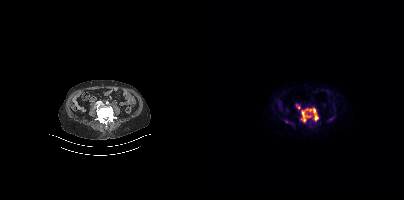
{"modality":"PSMA PET/CT","view":"axial","tracer":"68Ga","image_size":[404,200],"boxes_on":"pet_panel","coord_format":"x0,y0,x1,y1","partial":true,"lesion_bboxes":[[300,107,318,122],[296,104,300,108]],"small_foci_centers":[[286,121]]}